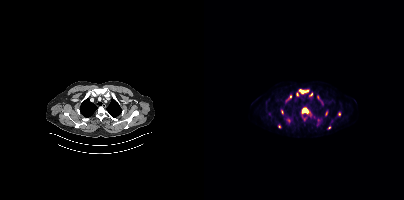
- Paired axial CT (left) and PSMA PET (right), 18F tracer
- acquired on Siemens Biograph mCT Flow 20
Findings: Coordinates are pixels of the whole 404×200 image, on the PET (right) panel. (showing 10 of 13 foci) PSMA-avid tumor lesion bounding boxes (x0, y0)-(x1, y1): (302, 108)-(308, 113); (299, 89)-(308, 93). Small PSMA-avid foci (2 to 4 PET voxels across) near (center x, center y): (304, 119); (282, 111); (290, 96); (329, 127); (311, 94); (326, 113); (339, 114); (279, 125).